modality: PSMA PET/CT | tracer: [18F]PSMA-1007 | view: axial
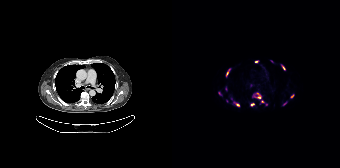
Coordinates are pixels of the whole 340×168 image, on the PET (right) panel. (showing 11 of 13 foci) PSMA-avid tumor lesion bounding boxes (x0, y0)-(x1, y1): (252, 92)-(264, 102) | (233, 101)-(239, 106) | (226, 68)-(230, 76) | (281, 64)-(285, 70) | (250, 103)-(254, 106) | (290, 94)-(294, 98). Small PSMA-avid foci (2 to 4 PET voxels across) near (center x, center y): (219, 93) | (256, 61) | (284, 103) | (271, 61) | (266, 104).